Technique: Two-panel axial: CT | PSMA PET, [18F]PSMA-1007 tracer. acquired on Siemens Biograph mCT Flow 20. slice 198 of 401.
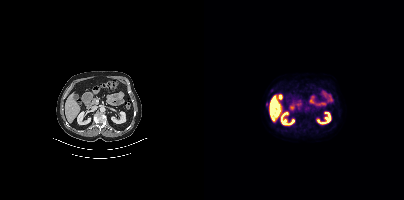
Findings: Coordinates are pixels of the whole 404×200 image, on the PET (right) panel. Small PSMA-avid focus (2 to 4 PET voxels across) near (center x, center y): (266, 104).